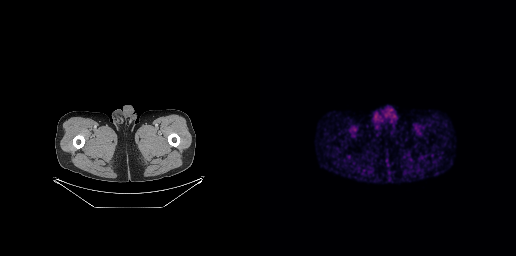
No PSMA-avid tumor lesions on this slice. Two-panel axial: CT | PSMA PET, 68Ga tracer. PET matrix 256×256, 2.7 mm in-plane voxel size.